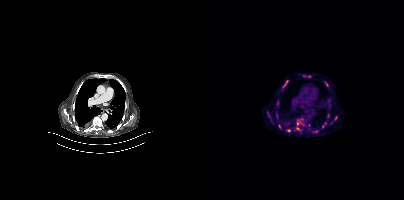
Paired axial CT (left) and PSMA PET (right), 18F tracer. PET matrix 200×200, 4.1 mm in-plane voxel size. Coordinates are pixels of the whole 404×200 image, on the PET (right) panel. (showing 15 of 17 foci) PSMA-avid tumor lesion bounding boxes (x0, y0)-(x1, y1): (294, 118)-(304, 130); (282, 80)-(288, 88); (267, 111)-(271, 121); (276, 102)-(279, 107); (334, 116)-(337, 120); (325, 82)-(328, 86). Small PSMA-avid foci (2 to 4 PET voxels across) near (center x, center y): (328, 115); (289, 130); (325, 123); (309, 76); (309, 125); (322, 126); (316, 131); (303, 75); (331, 122).